modality: PSMA PET/CT | tracer: 18F | view: axial | PET matrix: 200×200
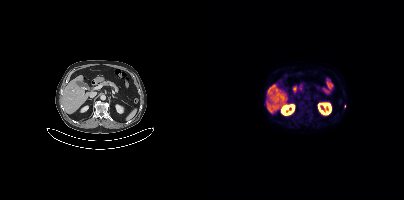
Only PSMA-avid lesion pieces thinner than 2 PET voxels on this slice (not listed).